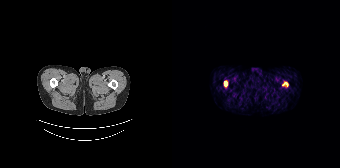
{"modality":"PSMA PET/CT","view":"axial","tracer":"68Ga-PSMA","image_size":[340,168],"boxes_on":"pet_panel","coord_format":"x0,y0,x1,y1","lesion_bboxes":[[224,80,227,87],[282,82,288,86]]}